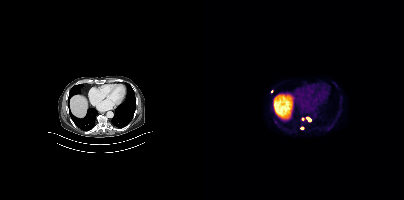
Coordinates are pixels of the whole 404×200 image, on the PET (right) panel. (showing 4 of 5 foci) PSMA-avid tumor lesion bounding box (x0, y0)-(x1, y1): (307, 117)-(310, 121). Small PSMA-avid foci (2 to 4 PET voxels across) near (center x, center y): (302, 127); (271, 91); (302, 118).